Technique: Two-panel axial: CT | PSMA PET, 18F tracer. slice position z = -443 mm.
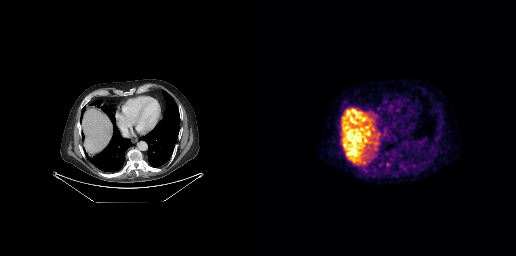
Findings: No tumor lesions annotated on this slice.